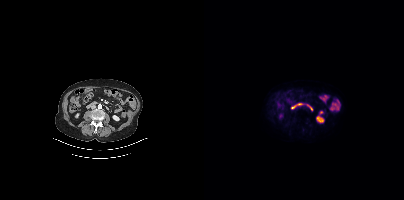
This slice has no annotated PSMA-avid lesion.